- Two-panel axial: CT | PSMA PET, [18F]PSMA-1007 tracer
- acquired on Siemens Biograph mCT Flow 20
- slice 166 of 387
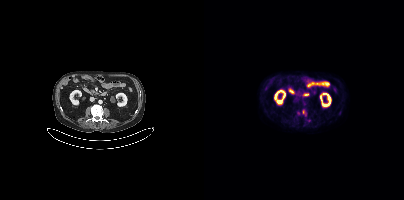
Findings: Only PSMA-avid lesion pieces thinner than 2 PET voxels on this slice (not listed).